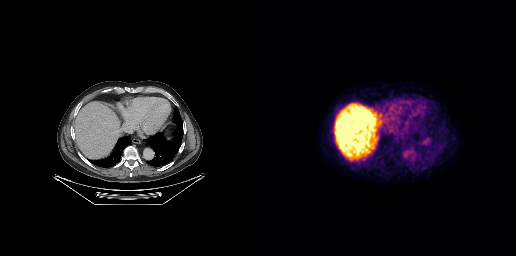
Two-panel axial: CT | PSMA PET, [18F]PSMA-1007 tracer. Acquired on GE Discovery 690. Slice 172 of 263. PET matrix 256×256, 2.7 mm in-plane voxel size. This slice has no annotated PSMA-avid lesion.